Left: CT. Right: PSMA PET, same axial level, 18F-PSMA tracer. Acquired on Siemens Biograph mCT Flow 20. PET matrix 200×200, 4.1 mm in-plane voxel size.
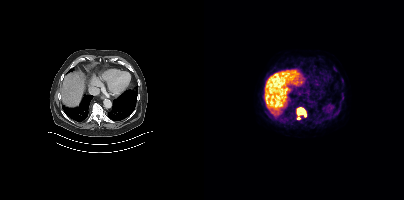
Coordinates are pixels of the whole 404×200 image, on the PET (right) panel. PSMA-avid tumor lesion bounding boxes (x1, y1, x2, y2): x1=297 y1=108 x2=305 y2=114 | x1=332 y1=114 x2=336 y2=118. Small PSMA-avid foci (2 to 4 PET voxels across) near (center x, center y): (341, 100) | (343, 84) | (335, 69) | (342, 80) | (298, 118).